The head region is masked for de-identification.
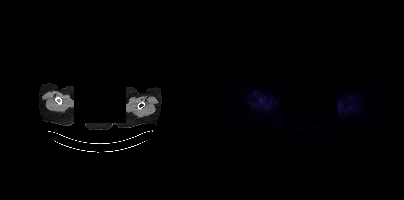
No PSMA-avid tumor lesions on this slice.